- Two-panel axial: CT | PSMA PET, 18F tracer
- acquired on Siemens Biograph mCT Flow 20
- slice position z = -564 mm
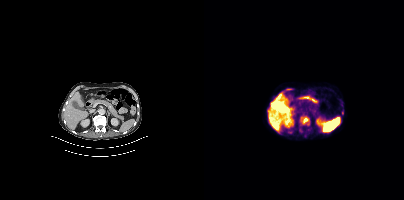
Findings: Coordinates are pixels of the whole 404×200 image, on the PET (right) panel. (showing 1 of 2 foci) PSMA-avid tumor lesion bounding box (x1, y1, x2, y2): x1=301 y1=119 x2=309 y2=124.